Technique: Paired axial CT (left) and PSMA PET (right), 18F-PSMA tracer. acquired on Siemens Biograph mCT Flow 20. slice 427 of 508.
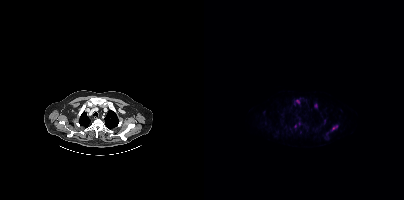
Findings: Coordinates are pixels of the whole 404×200 image, on the PET (right) panel. (showing 4 of 5 foci) PSMA-avid tumor lesion bounding box (x0, y0)-(x1, y1): (332, 125)-(336, 130). Small PSMA-avid foci (2 to 4 PET voxels across) near (center x, center y): (315, 105) / (298, 101) / (295, 126).